- Left: CT. Right: PSMA PET, same axial level, [18F]PSMA-1007 tracer
- slice 54 of 427
- PET matrix 200×200, 4.1 mm in-plane voxel size
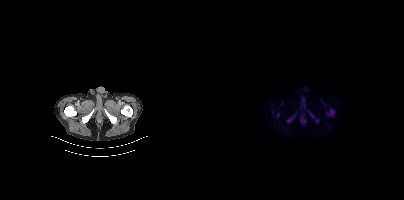
Findings: Coordinates are pixels of the whole 404×200 image, on the PET (right) panel. PSMA-avid tumor lesion bounding boxes (x1, y1, x2, y2): x1=326 y1=109 x2=335 y2=116 | x1=287 y1=115 x2=294 y2=122 | x1=310 y1=112 x2=313 y2=118. Small PSMA-avid foci (2 to 4 PET voxels across) near (center x, center y): (316, 120) | (278, 114).